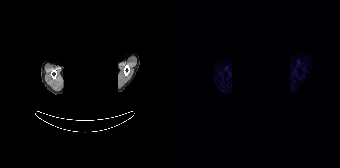
The face region was removed for patient privacy by blanking a rectangle over the head.
No tumor lesions annotated on this slice.